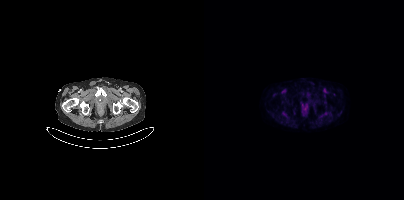
Negative for PSMA-avid disease on this slice. Paired axial CT (left) and PSMA PET (right), [18F]PSMA-1007 tracer. Slice position z = -1700 mm.